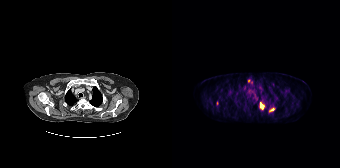
Technique: Two-panel axial: CT | PSMA PET, 18F-PSMA tracer. PET matrix 168×168, 4.1 mm in-plane voxel size.
Findings: Coordinates are pixels of the whole 340×168 image, on the PET (right) panel. PSMA-avid tumor lesion bounding boxes (x1, y1, x2, y2): x1=260 y1=102 x2=264 y2=109; x1=269 y1=108 x2=274 y2=112. Small PSMA-avid foci (2 to 4 PET voxels across) near (center x, center y): (217, 102); (248, 80).